Two-panel axial: CT | PSMA PET, [18F]PSMA-1007 tracer. Slice position z = -1085 mm. PET matrix 200×200, 4.1 mm in-plane voxel size.
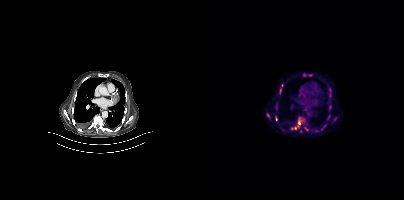
Coordinates are pixels of the whole 404×200 image, on the PET (right) panel. PSMA-avid tumor lesion bounding boxes (partial; 3 more foci not listed):
| # | x0 | y0 | x1 | y1 |
|---|---|---|---|---|
| 1 | 291 | 117 | 305 | 130 |
| 2 | 329 | 88 | 331 | 97 |
| 3 | 266 | 113 | 270 | 118 |
| 4 | 304 | 126 | 308 | 131 |
| 5 | 275 | 116 | 277 | 121 |
| 6 | 280 | 88 | 281 | 93 |
| 7 | 327 | 115 | 330 | 119 |
Small PSMA-avid foci (2 to 4 PET voxels across) near (center x, center y): (304, 75); (282, 85); (330, 108); (335, 119); (300, 131).